Paired axial CT (left) and PSMA PET (right), 18F-PSMA tracer.
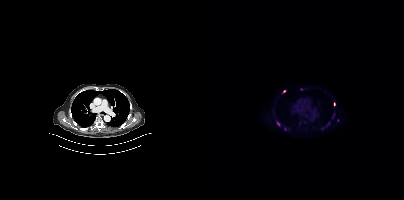
Coordinates are pixels of the whole 404×200 image, on the PET (right) panel. Small PSMA-avid foci (2 to 4 PET voxels across) near (center x, center y): (278, 123); (334, 104); (284, 91); (284, 129).